modality: PSMA PET/CT | tracer: [18F]PSMA-1007 | view: axial
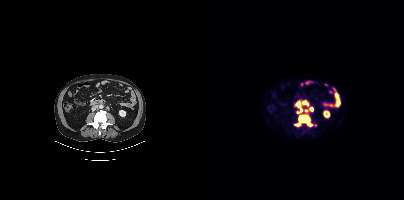
Coordinates are pixels of the whole 404×200 image, on the PET (right) panel. PSMA-avid tumor lesion bounding box (x0, y0)-(x1, y1): (295, 100)-(312, 126).